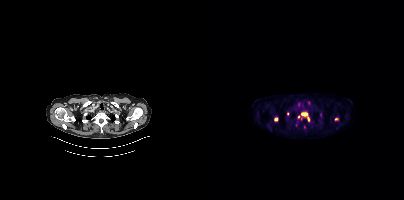
{"modality":"PSMA PET/CT","view":"axial","tracer":"18F","image_size":[404,200],"boxes_on":"pet_panel","coord_format":"x0,y0,x1,y1","partial":true,"lesion_bboxes":[[298,113,309,121],[274,117,278,121]],"small_foci_centers":[[336,119],[287,113]]}